Paired axial CT (left) and PSMA PET (right), 18F tracer. Acquired on Siemens Biograph mCT Flow 20. PET matrix 200×200, 4.1 mm in-plane voxel size.
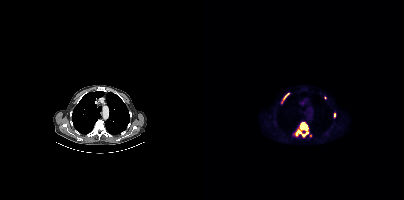
Coordinates are pixels of the whole 404×200 image, on the PET (right) panel. PSMA-avid tumor lesion bounding boxes (x1, y1, x2, y2): x1=296 y1=122 x2=308 y2=136 / x1=282 y1=93 x2=289 y2=101. Small PSMA-avid foci (2 to 4 PET voxels across) near (center x, center y): (334, 114) / (325, 97) / (310, 135).